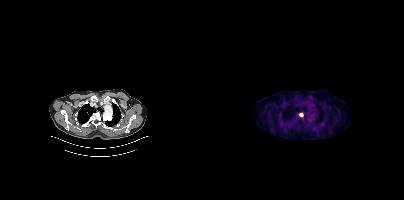
Left: CT. Right: PSMA PET, same axial level, 18F tracer. Acquired on Siemens Biograph mCT Flow 20. Slice 345 of 442. PET matrix 200×200, 4.1 mm in-plane voxel size. Coordinates are pixels of the whole 404×200 image, on the PET (right) panel. Small PSMA-avid focus (2 to 4 PET voxels across) near (center x, center y): (300, 114).